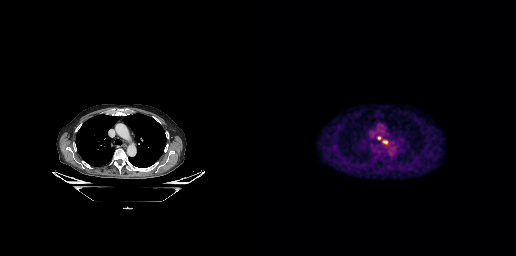
Coordinates are pixels of the whole 516×256 image, on the PET (right) panel. PSMA-avid tumor lesion bounding boxes:
| # | x0 | y0 | x1 | y1 |
|---|---|---|---|---|
| 1 | 383 | 141 | 387 | 143 |
Small PSMA-avid focus (2 to 4 PET voxels across) near (center x, center y): (379, 137).
Left: CT. Right: PSMA PET, same axial level, [18F]PSMA-1007 tracer. Slice 201 of 263. PET matrix 256×256, 2.7 mm in-plane voxel size.